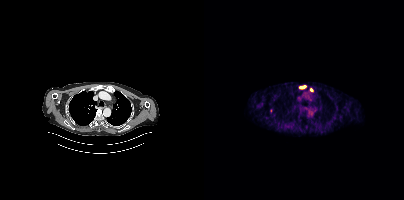
{"modality":"PSMA PET/CT","view":"axial","tracer":"18F-PSMA","image_size":[404,200],"boxes_on":"pet_panel","coord_format":"x0,y0,x1,y1","lesion_bboxes":[[299,85,306,88]],"small_foci_centers":[[311,89],[270,110]]}